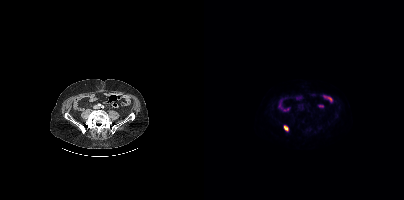
Left: CT. Right: PSMA PET, same axial level, [18F]PSMA-1007 tracer. Slice 134 of 389. PET matrix 200×200, 4.1 mm in-plane voxel size.
Coordinates are pixels of the whole 404×200 image, on the PET (right) panel. PSMA-avid tumor lesion bounding boxes:
| # | x0 | y0 | x1 | y1 |
|---|---|---|---|---|
| 1 | 284 | 126 | 288 | 130 |